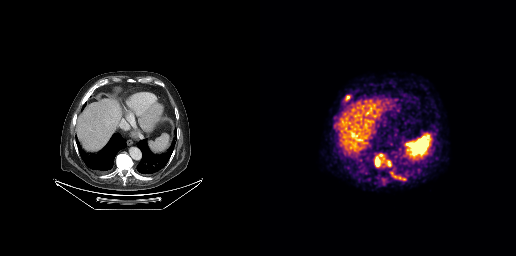
{"modality":"PSMA PET/CT","view":"axial","tracer":"68Ga","image_size":[516,256],"boxes_on":"pet_panel","coord_format":"x0,y0,x1,y1","lesion_bboxes":[[374,153,391,167],[390,172,400,178],[345,95,350,101]],"small_foci_centers":[[335,125]]}